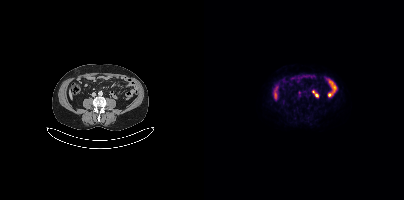
Coordinates are pixels of the whole 404×200 image, on the PET (right) panel. PSMA-avid tumor lesion bounding box (x0, y0)-(x1, y1): (298, 91)-(300, 95).